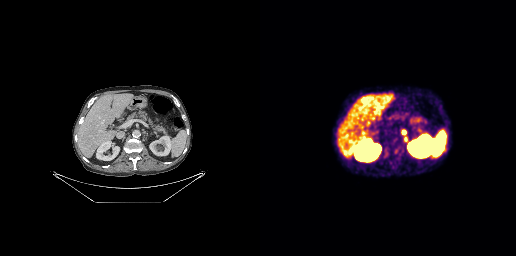
Coordinates are pixels of the whole 516×256 image, on the PET (right) panel. PSMA-avid tumor lesion bounding box (x0, y0)-(x1, y1): (402, 130)-(405, 134). Small PSMA-avid focus (2 to 4 PET voxels across) near (center x, center y): (405, 139).
modality: PSMA PET/CT | tracer: 68Ga | view: axial | PET matrix: 256×256